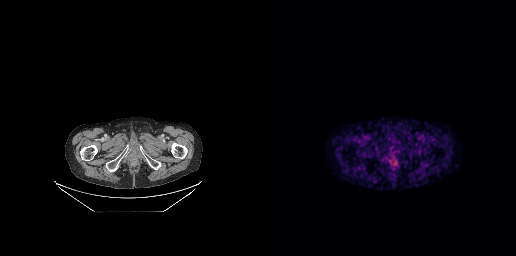
- Left: CT. Right: PSMA PET, same axial level, [68Ga]Ga-PSMA-11 tracer
- PET matrix 256×256, 2.7 mm in-plane voxel size
Findings: No tumor lesions annotated on this slice.